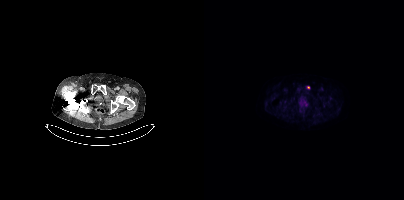
Technique: Two-panel axial: CT | PSMA PET, [18F]PSMA-1007 tracer. slice position z = -248 mm. PET matrix 200×200, 4.1 mm in-plane voxel size.
Findings: Coordinates are pixels of the whole 404×200 image, on the PET (right) panel. (showing 1 of 3 foci) Small PSMA-avid focus (2 to 4 PET voxels across) near (center x, center y): (308, 87).